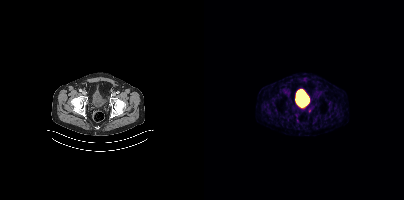
Only PSMA-avid lesion pieces thinner than 2 PET voxels on this slice (not listed).